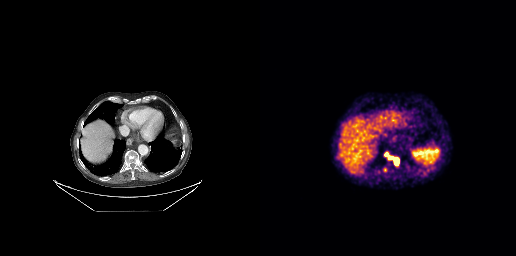
- Paired axial CT (left) and PSMA PET (right), 68Ga tracer
- PET matrix 256×256, 2.7 mm in-plane voxel size
Findings: Coordinates are pixels of the whole 516×256 image, on the PET (right) panel. (showing 4 of 6 foci) PSMA-avid tumor lesion bounding boxes (x0,y0,x1,y1): [384,153,393,158], [394,158,398,165]. Small PSMA-avid foci (2 to 4 PET voxels across) near (center x, center y): (378, 171), (424, 174).